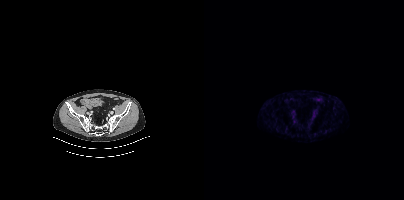
modality: PSMA PET/CT | tracer: [68Ga]Ga-PSMA-11 | view: axial
No tumor lesions annotated on this slice.